Paired axial CT (left) and PSMA PET (right), 18F tracer.
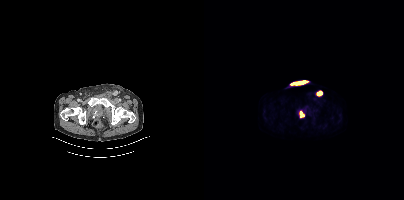
Coordinates are pixels of the whole 404×200 image, on the PET (right) panel. PSMA-avid tumor lesion bounding boxes (x0, y0)-(x1, y1): (316, 91)-(322, 96); (300, 111)-(304, 117).